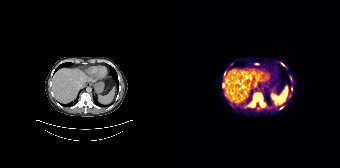
modality: PSMA PET/CT | tracer: 68Ga | view: axial
Coordinates are pixels of the whole 340×168 image, on the PET (right) panel. (showing 6 of 8 foci) PSMA-avid tumor lesion bounding boxes (x0, y0)-(x1, y1): (250, 93)-(265, 107) | (291, 87)-(292, 91) | (280, 106)-(284, 109). Small PSMA-avid foci (2 to 4 PET voxels across) near (center x, center y): (227, 97) | (282, 64) | (224, 73).